- Left: CT. Right: PSMA PET, same axial level, [18F]PSMA-1007 tracer
- slice position z = -504 mm
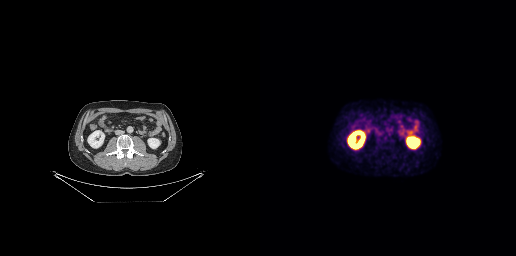
Findings: Coordinates are pixels of the whole 516×256 image, on the PET (right) panel. Small PSMA-avid focus (2 to 4 PET voxels across) near (center x, center y): (377, 135).